modality: PSMA PET/CT | tracer: 18F | view: axial | PET matrix: 200×200
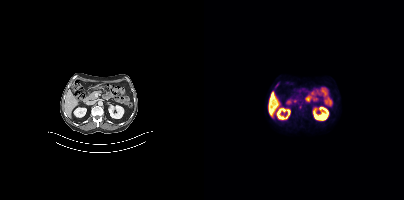
No PSMA-avid tumor lesions on this slice.